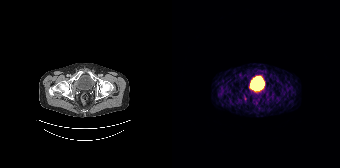
Technique: Left: CT. Right: PSMA PET, same axial level, 68Ga tracer.
Findings: This slice has no annotated PSMA-avid lesion.